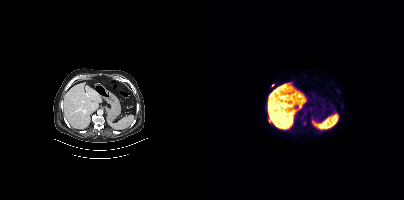
- Two-panel axial: CT | PSMA PET, 18F-PSMA tracer
Findings: Coordinates are pixels of the whole 404×200 image, on the PET (right) panel. (showing 1 of 3 foci) Small PSMA-avid focus (2 to 4 PET voxels across) near (center x, center y): (272, 85).